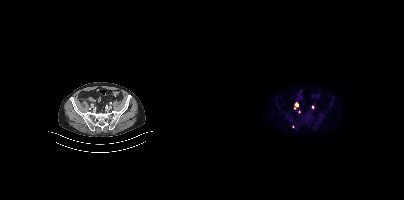
Technique: Two-panel axial: CT | PSMA PET, 18F-PSMA tracer. slice position z = -1334 mm.
Findings: Coordinates are pixels of the whole 404×200 image, on the PET (right) panel. (showing 2 of 5 foci) Small PSMA-avid foci (2 to 4 PET voxels across) near (center x, center y): (296, 104) / (294, 107).